Paired axial CT (left) and PSMA PET (right), 18F tracer. PET matrix 200×200, 4.1 mm in-plane voxel size.
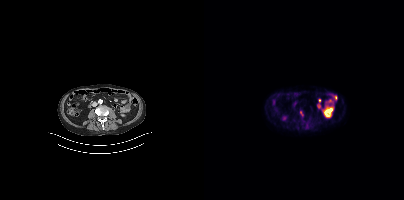
Only PSMA-avid lesion pieces thinner than 2 PET voxels on this slice (not listed).